- Left: CT. Right: PSMA PET, same axial level, 68Ga tracer
- acquired on Siemens Biograph 64-4R TruePoint
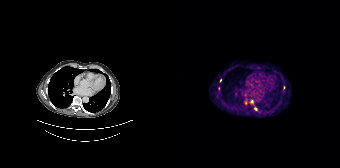
Findings: Coordinates are pixels of the whole 340×168 image, on the PET (right) panel. (showing 2 of 5 foci) Small PSMA-avid foci (2 to 4 PET voxels across) near (center x, center y): (218, 88); (220, 80).